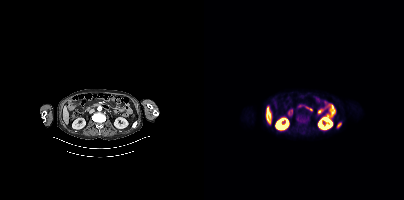
{"modality":"PSMA PET/CT","view":"axial","tracer":"18F-PSMA","image_size":[404,200],"boxes_on":"pet_panel","coord_format":"x0,y0,x1,y1","lesion_bboxes":[[337,122,341,128]]}